Left: CT. Right: PSMA PET, same axial level, 18F-PSMA tracer. PET matrix 256×256, 2.7 mm in-plane voxel size.
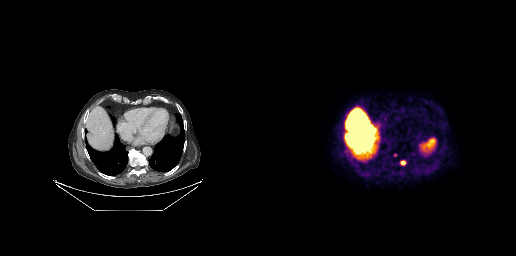
Coordinates are pixels of the whole 516×256 image, on the PET (right) panel. PSMA-avid tumor lesion bounding boxes:
| # | x0 | y0 | x1 | y1 |
|---|---|---|---|---|
| 1 | 401 | 161 | 405 | 164 |